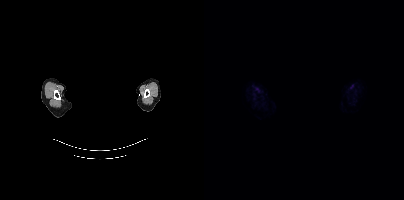
Facial anatomy redacted by setting a rectangular region of the head to black.
No tumor lesions annotated on this slice.